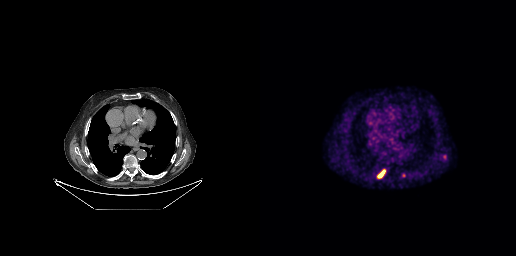
Coordinates are pixels of the whole 516×256 image, on the PET (right) panel. (showing 1 of 2 foci) PSMA-avid tumor lesion bounding box (x0, y0)-(x1, y1): (377, 169)-(385, 178). Two-panel axial: CT | PSMA PET, 18F-PSMA tracer. Acquired on GE Discovery 690.